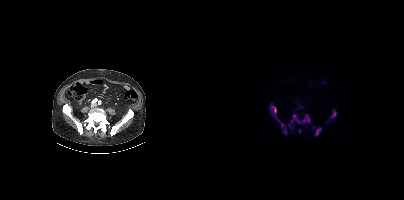
Two-panel axial: CT | PSMA PET, 18F-PSMA tracer.
Coordinates are pixels of the whole 404×200 image, on the PET (right) panel. PSMA-avid tumor lesion bounding boxes (partial; 4 more foci not listed):
| # | x0 | y0 | x1 | y1 |
|---|---|---|---|---|
| 1 | 291 | 114 | 310 | 123 |
| 2 | 278 | 120 | 287 | 133 |
| 3 | 271 | 105 | 276 | 117 |
| 4 | 330 | 110 | 336 | 118 |
| 5 | 315 | 128 | 320 | 135 |
Small PSMA-avid foci (2 to 4 PET voxels across) near (center x, center y): (299, 130); (288, 124).